Paired axial CT (left) and PSMA PET (right), 18F tracer.
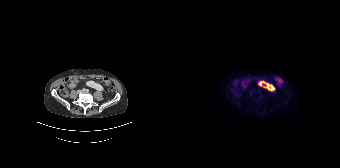
No tumor lesions annotated on this slice.